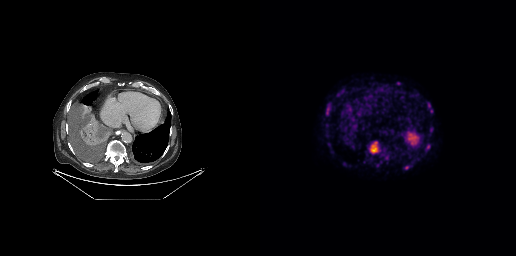
Coordinates are pixels of the whole 516×256 image, on the PET (right) panel. (showing 3 of 5 foci) PSMA-avid tumor lesion bounding box (x0, y0)-(x1, y1): (370, 142)-(378, 153). Small PSMA-avid foci (2 to 4 PET voxels across) near (center x, center y): (406, 167); (327, 109).